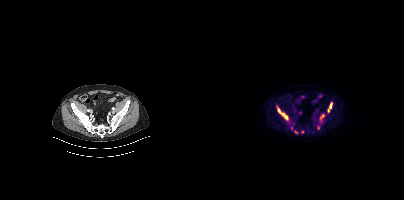
modality: PSMA PET/CT | tracer: 18F | view: axial
Coordinates are pixels of the whole 404×200 image, on the PET (right) panel. PSMA-avid tumor lesion bounding boxes (x0,y0,x1,y1): [278,108,288,119] [328,102,332,112] [294,130,298,133] [320,114,323,118]. Small PSMA-avid foci (2 to 4 PET voxels across) near (center x, center y): (291, 127) (318, 127) (302, 132).